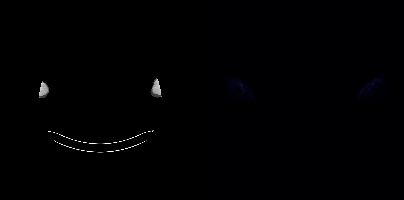
{"modality":"PSMA PET/CT","view":"axial","tracer":"18F-PSMA","image_size":[404,200],"boxes_on":"pet_panel","coord_format":"x0,y0,x1,y1","de-identification":"head region blanked (face removed)","psma_avid_lesions":false}